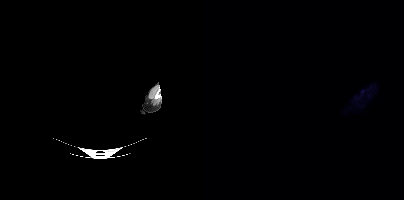
- any black rectangle over the head is a privacy mask, not anatomy
- Paired axial CT (left) and PSMA PET (right), 18F tracer
Findings: No PSMA-avid tumor lesions on this slice.